- Left: CT. Right: PSMA PET, same axial level, 18F tracer
- acquired on GE Discovery 690
- slice position z = -122 mm
- PET matrix 256×256, 2.7 mm in-plane voxel size
- a rectangular privacy mask was applied before release
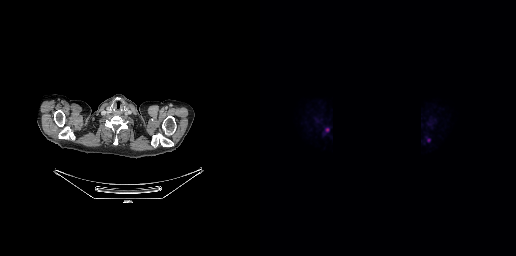
Findings: Coordinates are pixels of the whole 516×256 image, on the PET (right) panel. PSMA-avid tumor lesion bounding box (x0, y0)-(x1, y1): (325, 128)-(329, 131).